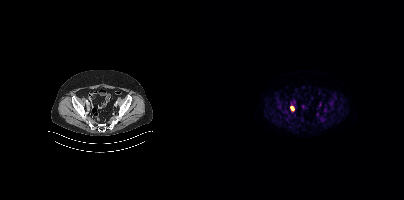
Coordinates are pixels of the whole 404×200 image, on the PET (right) panel. PSMA-avid tumor lesion bounding box (x0, y0)-(x1, y1): (290, 106)-(294, 111).
modality: PSMA PET/CT | tracer: 18F | view: axial | PET matrix: 200×200